- Two-panel axial: CT | PSMA PET, [68Ga]Ga-PSMA-11 tracer
- slice 134 of 195
- PET matrix 168×168, 4.1 mm in-plane voxel size
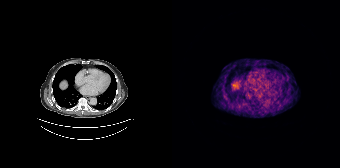
Findings: Negative for PSMA-avid disease on this slice.